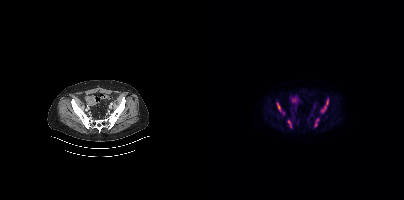
Two-panel axial: CT | PSMA PET, 18F-PSMA tracer.
Coordinates are pixels of the whole 404×200 image, on the PET (right) panel. PSMA-avid tumor lesion bounding boxes:
| # | x0 | y0 | x1 | y1 |
|---|---|---|---|---|
| 1 | 321 | 99 | 328 | 112 |
| 2 | 277 | 102 | 281 | 112 |
| 3 | 288 | 120 | 291 | 127 |
Small PSMA-avid foci (2 to 4 PET voxels across) near (center x, center y): (317, 120); (315, 124); (283, 112).